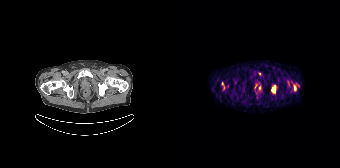
{"modality":"PSMA PET/CT","view":"axial","tracer":"[68Ga]Ga-PSMA-11","image_size":[340,168],"boxes_on":"pet_panel","coord_format":"x0,y0,x1,y1","partial":true,"lesion_bboxes":[[271,85,275,92],[221,82,224,89],[294,85,296,90],[288,81,289,85]],"small_foci_centers":[[259,87]]}